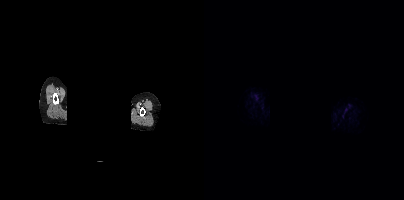
Facial anatomy redacted by setting a rectangular region of the head to black. Two-panel axial: CT | PSMA PET, 68Ga tracer. PET matrix 200×200, 4.1 mm in-plane voxel size. This slice has no annotated PSMA-avid lesion.